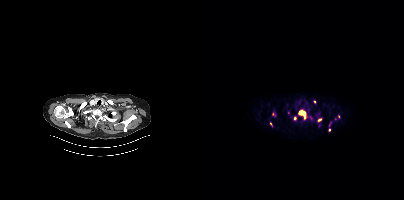
Coordinates are pixels of the whole 404×200 image, on the PET (right) panel. PSMA-avid tumor lesion bounding box (x0,y0,x1,y1): [298,110,306,119]. Small PSMA-avid foci (2 to 4 PET voxels across) near (center x, center y): (319, 119); (295, 118); (329, 130); (314, 101); (270, 123); (272, 113); (338, 116).
modality: PSMA PET/CT | tracer: 18F | view: axial | PET matrix: 200×200